Left: CT. Right: PSMA PET, same axial level, 68Ga-PSMA tracer. Acquired on Siemens Biograph 64-4R TruePoint. Slice position z = -1168 mm.
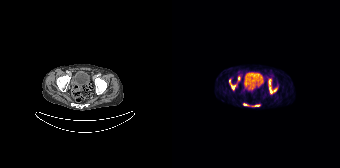
Coordinates are pixels of the whole 340×168 image, on the PET (right) panel. (showing 5 of 6 foci) PSMA-avid tumor lesion bounding boxes (x0, y0)-(x1, y1): (268, 79)-(277, 93); (229, 79)-(236, 90); (254, 105)-(259, 106); (243, 103)-(247, 105). Small PSMA-avid focus (2 to 4 PET voxels across) near (center x, center y): (238, 79).